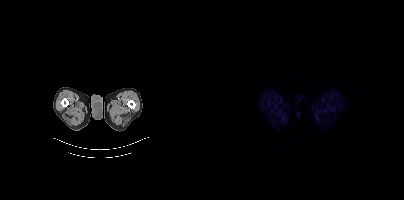
Technique: Paired axial CT (left) and PSMA PET (right), 18F-PSMA tracer. slice 22 of 452.
Findings: No tumor lesions annotated on this slice.